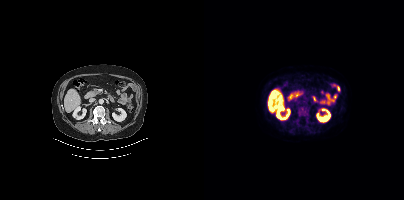
Coordinates are pixels of the whole 404×200 image, on the PET (right) panel. PSMA-avid tumor lesion bounding box (x0,y0,x1,y1): [297,106,309,119]. Small PSMA-avid focus (2 to 4 PET voxels across) near (center x, center y): (297, 120). Paired axial CT (left) and PSMA PET (right), 18F tracer. Acquired on Siemens Biograph mCT Flow 20. Slice position z = -1127 mm. PET matrix 200×200, 4.1 mm in-plane voxel size.